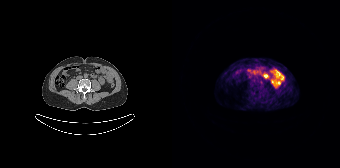
This slice has no annotated PSMA-avid lesion.